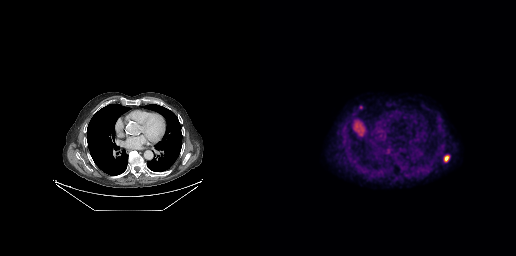
Coordinates are pixels of the whole 516×256 image, on the PET (right) panel. PSMA-avid tumor lesion bounding box (x0, y0)-(x1, y1): (444, 156)-(448, 161). Small PSMA-avid focus (2 to 4 PET voxels across) near (center x, center y): (361, 107).
modality: PSMA PET/CT | tracer: [18F]PSMA-1007 | view: axial